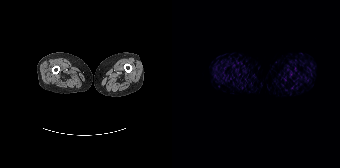
This slice has no annotated PSMA-avid lesion.
modality: PSMA PET/CT | tracer: [68Ga]Ga-PSMA-11 | view: axial